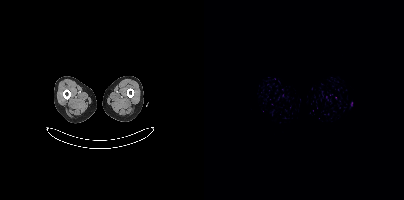
Left: CT. Right: PSMA PET, same axial level, [68Ga]Ga-PSMA-11 tracer. Acquired on Siemens Biograph mCT Flow 20. No tumor lesions annotated on this slice.